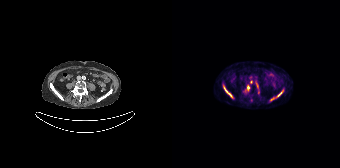
{"modality":"PSMA PET/CT","view":"axial","tracer":"68Ga-PSMA","image_size":[340,168],"boxes_on":"pet_panel","coord_format":"x0,y0,x1,y1","partial":true,"lesion_bboxes":[[223,85,232,98],[270,94,279,100],[245,85,249,91],[256,83,258,87]],"small_foci_centers":[[282,90]]}